Technique: Left: CT. Right: PSMA PET, same axial level, [18F]PSMA-1007 tracer. acquired on Siemens Biograph mCT Flow 20. slice 175 of 403.
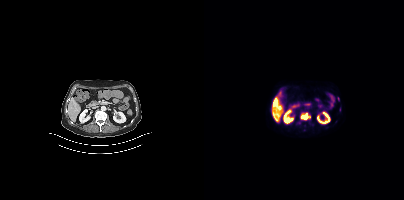
Findings: Coordinates are pixels of the whole 404×200 image, on the PET (right) panel. PSMA-avid tumor lesion bounding boxes (x0, y0)-(x1, y1): (301, 113)-(310, 119); (273, 100)-(277, 105).